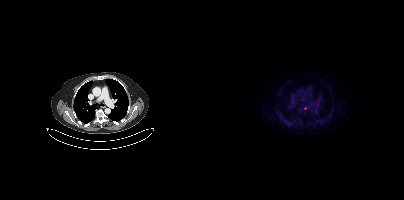
Two-panel axial: CT | PSMA PET, 18F tracer. Acquired on Siemens Biograph mCT Flow 20. Slice position z = 352 mm. Only PSMA-avid lesion pieces thinner than 2 PET voxels on this slice (not listed).